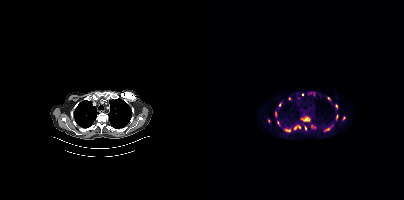
{"modality":"PSMA PET/CT","view":"axial","tracer":"18F-PSMA","image_size":[404,200],"boxes_on":"pet_panel","coord_format":"x0,y0,x1,y1","partial":true,"lesion_bboxes":[[301,117,310,121],[308,92,315,96],[294,125,300,129],[277,121,280,125],[275,111,276,116],[325,128,329,131],[279,102,281,106],[335,104,337,108]],"small_foci_centers":[[302,94],[328,98],[269,120],[305,127],[289,130],[344,118],[298,97]]}